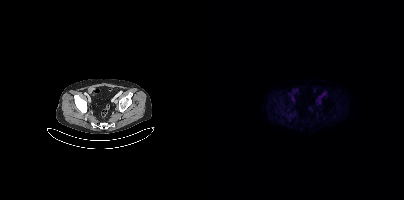
No PSMA-avid tumor lesions on this slice.